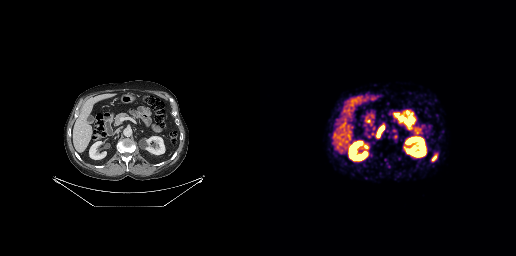
{"modality":"PSMA PET/CT","view":"axial","tracer":"[68Ga]Ga-PSMA-11","image_size":[516,256],"boxes_on":"pet_panel","coord_format":"x0,y0,x1,y1","lesion_bboxes":[[377,126,383,137],[432,154,436,160]]}